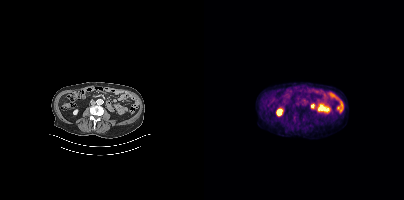
This slice has no annotated PSMA-avid lesion.